de-identification: facial region redacted | modality: PSMA PET/CT | tracer: 68Ga-PSMA | view: axial
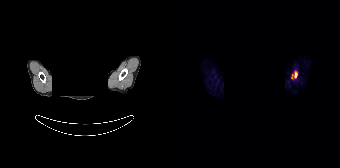
Coordinates are pixels of the whole 340×168 image, on the PET (right) panel. PSMA-avid tumor lesion bounding box (x1, y1, x2, y2): x1=295 y1=72 x2=297 y2=77.